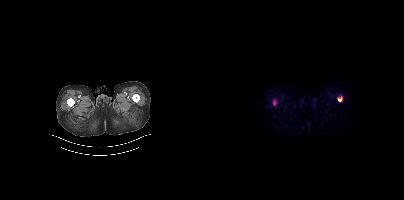
{"modality":"PSMA PET/CT","view":"axial","tracer":"68Ga-PSMA","image_size":[404,200],"boxes_on":"pet_panel","coord_format":"x0,y0,x1,y1","psma_avid_lesions":false}